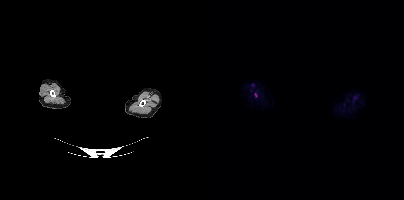
A rectangular block over the head has been blanked out for de-identification. Left: CT. Right: PSMA PET, same axial level, 18F-PSMA tracer. Slice 351 of 381. Coordinates are pixels of the whole 404×200 image, on the PET (right) panel. Small PSMA-avid focus (2 to 4 PET voxels across) near (center x, center y): (255, 95).